A rectangle over the head was blacked out to remove identifiable facial features.
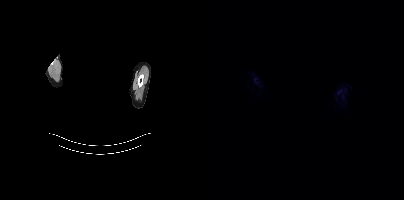
No PSMA-avid tumor lesions on this slice.